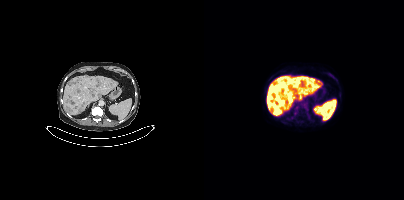
Coordinates are pixels of the whole 404×200 image, on the PET (right) panel. (showing 4 of 6 foci) PSMA-avid tumor lesion bounding boxes (x0, y0)-(x1, y1): (270, 106)-(279, 114); (269, 97)-(275, 104); (296, 76)-(303, 82). Small PSMA-avid focus (2 to 4 PET voxels across) near (center x, center y): (330, 74).